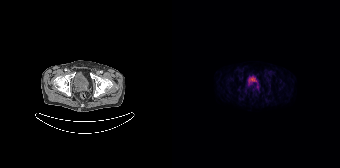
Paired axial CT (left) and PSMA PET (right), [18F]PSMA-1007 tracer. PET matrix 168×168, 4.1 mm in-plane voxel size. Coordinates are pixels of the whole 340×168 image, on the PET (right) panel. PSMA-avid tumor lesion bounding box (x0,y0,x1,y1): [257,84,258,88].